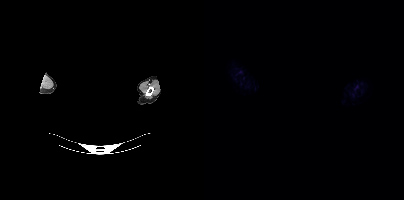
This slice has no annotated PSMA-avid lesion.
Face de-identified by blanking a block of the head.